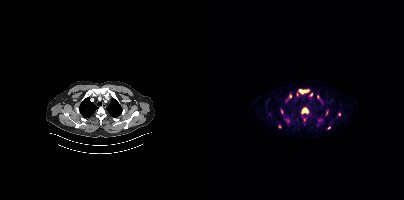
Coordinates are pixels of the whole 404×200 image, on the PET (right) panel. (showing 9 of 11 foci) PSMA-avid tumor lesion bounding boxes (x0, y0)-(x1, y1): (299, 89)-(308, 93) | (301, 108)-(307, 113). Small PSMA-avid foci (2 to 4 PET voxels across) near (center x, center y): (304, 119) | (290, 96) | (317, 96) | (281, 111) | (329, 128) | (311, 94) | (339, 114). Left: CT. Right: PSMA PET, same axial level, [18F]PSMA-1007 tracer. Slice 330 of 429.